Two-panel axial: CT | PSMA PET, 18F tracer. PET matrix 200×200, 4.1 mm in-plane voxel size.
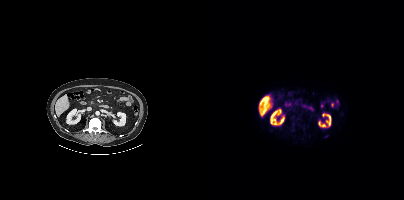
Coordinates are pixels of the whole 404×200 image, on the PET (right) panel. Small PSMA-avid focus (2 to 4 PET voxels across) near (center x, center y): (325, 136).